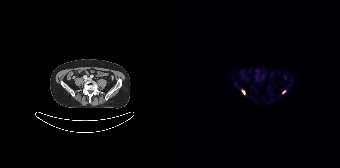
Coordinates are pixels of the whole 340×168 image, on the PET (right) panel. PSMA-avid tumor lesion bounding box (x0, y0)-(x1, y1): (242, 90)-(245, 94). Small PSMA-avid focus (2 to 4 PET voxels across) near (center x, center y): (284, 92).